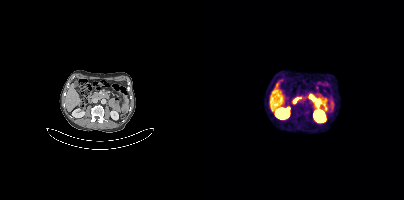
No tumor lesions annotated on this slice.